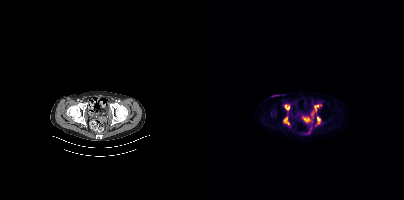
Coordinates are pixels of the whole 404×200 image, on the PET (right) panel. PSMA-avid tumor lesion bounding boxes (x0, y0)-(x1, y1): (283, 116)-(288, 123) / (283, 105)-(288, 111) / (317, 117)-(320, 123) / (314, 105)-(318, 110). Small PSMA-avid foci (2 to 4 PET voxels across) near (center x, center y): (307, 119) / (304, 119) / (288, 106).